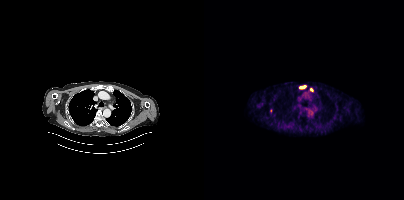
Coordinates are pixels of the whole 404×200 image, on the PET (right) panel. PSMA-avid tumor lesion bounding box (x0,y0,x1,y1): [299,85,306,88]. Small PSMA-avid foci (2 to 4 PET voxels across) near (center x, center y): (311, 89); (271, 110). Two-panel axial: CT | PSMA PET, 18F tracer. Slice 316 of 427.